Two-panel axial: CT | PSMA PET, 18F tracer. PET matrix 200×200, 4.1 mm in-plane voxel size.
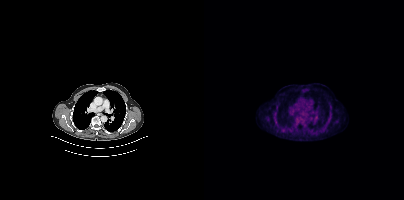
This slice has no annotated PSMA-avid lesion.